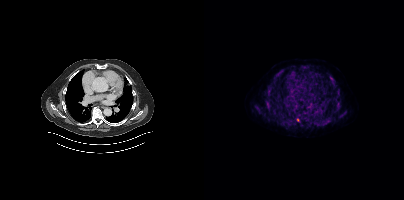
Coordinates are pixels of the whole 404×200 image, on the PET (right) panel. PSMA-avid tumor lesion bounding boxes (x0,y0,x1,y1): [329,75,336,85], [297,112,306,120], [266,89,271,94], [326,119,331,123], [255,107,260,111], [278,70,283,74], [267,103,268,107]. Small PSMA-avid foci (2 to 4 PET voxels across) near (center x, center y): (338, 101), (334, 111), (266, 98). Two-panel axial: CT | PSMA PET, 18F tracer. Slice position z = -368 mm.